Left: CT. Right: PSMA PET, same axial level, 18F-PSMA tracer. Acquired on Siemens Biograph mCT Flow 20. Slice 101 of 411.
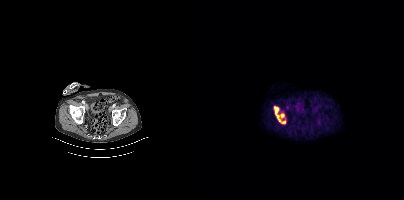
Coordinates are pixels of the whole 404×200 image, on the PET (right) panel. PSMA-avid tumor lesion bounding boxes (partial; 1 more focus not listed):
| # | x0 | y0 | x1 | y1 |
|---|---|---|---|---|
| 1 | 274 | 106 | 286 | 124 |